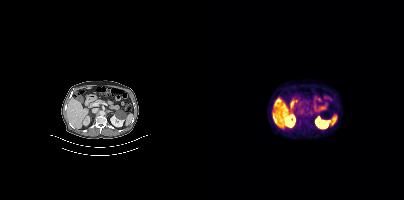
modality: PSMA PET/CT | tracer: 18F | view: axial
No PSMA-avid tumor lesions on this slice.